Head region blanked for anonymization (face removed).
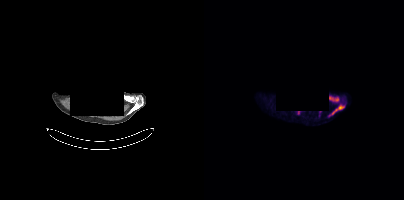
Coordinates are pixels of the whole 404×200 image, on the PET (right) panel. PSMA-avid tumor lesion bounding boxes (x0,y0,x1,y1): [332,105,344,114], [329,96,338,101].